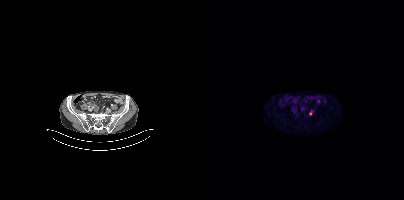
Coordinates are pixels of the whole 404×200 image, on the PET (right) panel. PSMA-avid tumor lesion bounding box (x0,y0,x1,y1): [309,111,312,115].